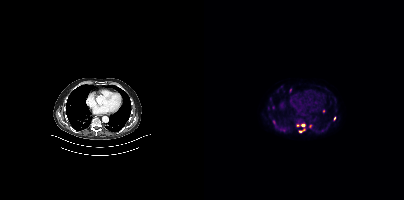
Technique: Paired axial CT (left) and PSMA PET (right), 18F-PSMA tracer. slice 277 of 423.
Findings: Coordinates are pixels of the whole 404×200 image, on the PET (right) panel. (showing 8 of 9 foci) PSMA-avid tumor lesion bounding box (x0,y0,x1,y1): [299,129,304,132]. Small PSMA-avid foci (2 to 4 PET voxels across) near (center x, center y): (303, 125) (310, 126) (323, 111) (290, 89) (334, 118) (273, 121) (297, 125).